Paired axial CT (left) and PSMA PET (right), 18F tracer. Acquired on Siemens Biograph mCT Flow 20. PET matrix 200×200, 4.1 mm in-plane voxel size.
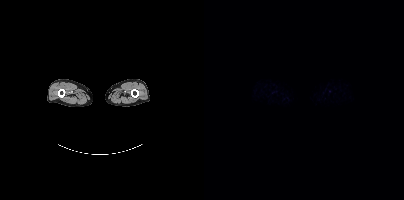
This slice has no annotated PSMA-avid lesion.